Paired axial CT (left) and PSMA PET (right), 18F tracer. Acquired on GE Discovery 690. Slice position z = -493 mm.
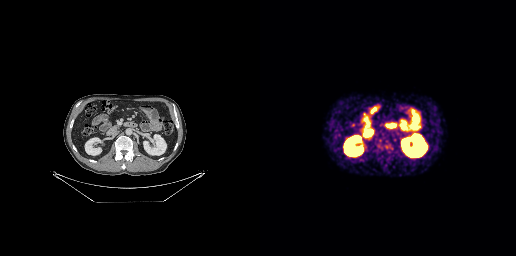
Coordinates are pixels of the whole 516×256 image, on the PET (right) panel. PSMA-avid tumor lesion bounding boxes:
| # | x0 | y0 | x1 | y1 |
|---|---|---|---|---|
| 1 | 379 | 140 | 391 | 151 |